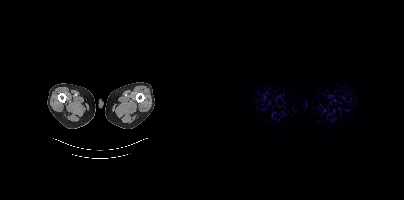
Negative for PSMA-avid disease on this slice.